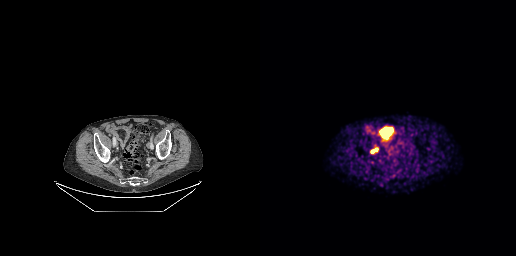
{"modality":"PSMA PET/CT","view":"axial","tracer":"[68Ga]Ga-PSMA-11","image_size":[516,256],"boxes_on":"pet_panel","coord_format":"x0,y0,x1,y1","lesion_bboxes":[[371,148,377,153]],"small_foci_centers":[[393,175]]}